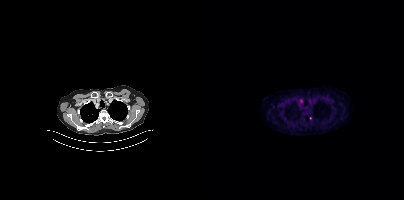
Left: CT. Right: PSMA PET, same axial level, [18F]PSMA-1007 tracer. PET matrix 200×200, 4.1 mm in-plane voxel size. Coordinates are pixels of the whole 404×200 image, on the PET (right) panel. Small PSMA-avid focus (2 to 4 PET voxels across) near (center x, center y): (310, 118).